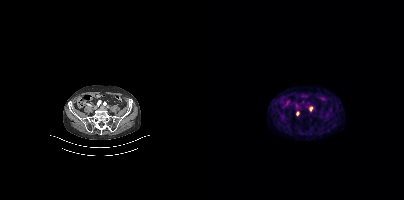
{"image_size":[404,200],"boxes_on":"pet_panel","coord_format":"x0,y0,x1,y1","lesion_bboxes":[],"small_foci_centers":[[311,108],[297,113]],"modality":"PSMA PET/CT","view":"axial","tracer":"68Ga-PSMA"}